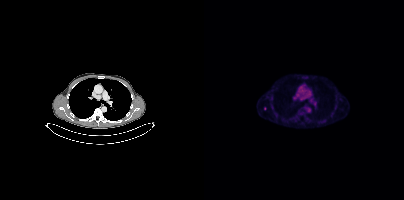
{"modality":"PSMA PET/CT","view":"axial","tracer":"18F-PSMA","image_size":[404,200],"boxes_on":"pet_panel","coord_format":"x0,y0,x1,y1","lesion_bboxes":[],"small_foci_centers":[[265,108]]}